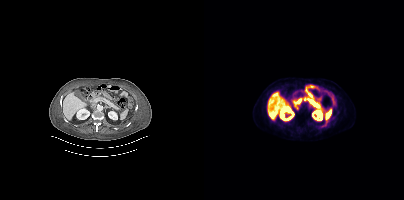
Negative for PSMA-avid disease on this slice. Two-panel axial: CT | PSMA PET, 18F-PSMA tracer. Acquired on Siemens Biograph mCT Flow 20. Slice position z = -1464 mm. PET matrix 200×200, 4.1 mm in-plane voxel size.